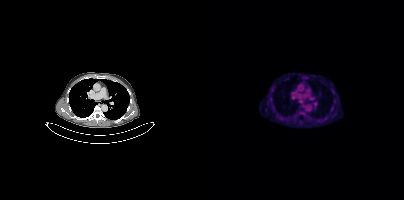
Left: CT. Right: PSMA PET, same axial level, 18F tracer. Acquired on Siemens Biograph mCT Flow 20. PET matrix 200×200, 4.1 mm in-plane voxel size. Coordinates are pixels of the whole 404×200 image, on the PET (right) panel. Small PSMA-avid focus (2 to 4 PET voxels across) near (center x, center y): (301, 100).